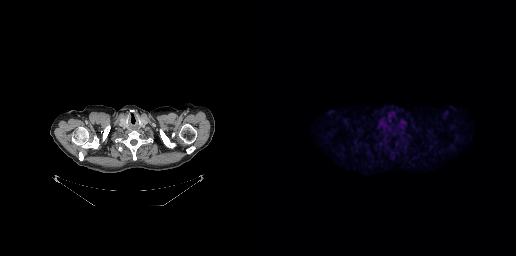
No tumor lesions annotated on this slice.